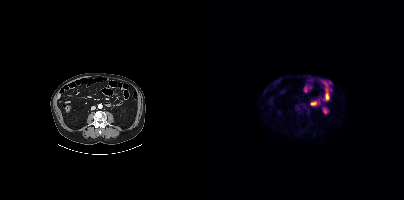
This slice has no annotated PSMA-avid lesion.